Technique: Left: CT. Right: PSMA PET, same axial level, 18F-PSMA tracer. acquired on Siemens Biograph mCT Flow 20. slice position z = 254 mm. PET matrix 200×200, 4.1 mm in-plane voxel size.
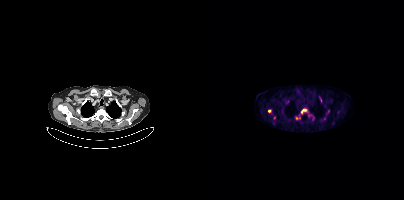
Findings: Coordinates are pixels of the whole 404×200 image, on the PET (right) panel. (showing 2 of 5 foci) PSMA-avid tumor lesion bounding box (x0, y0)-(x1, y1): (301, 109)-(306, 113). Small PSMA-avid focus (2 to 4 PET voxels across) near (center x, center y): (269, 111).